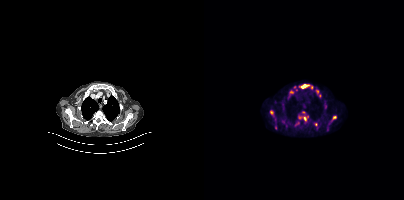
Coordinates are pixels of the whole 404×200 image, on the PET (right) panel. (showing 10 of 12 foci) PSMA-avid tumor lesion bounding boxes (x1, y1, x2, y2): x1=298 y1=111 x2=308 y2=123 / x1=300 y1=84 x2=312 y2=88 / x1=274 y1=121 x2=277 y2=129 / x1=289 y1=90 x2=294 y2=94 / x1=312 y1=122 x2=317 y2=126 / x1=270 y1=110 x2=273 y2=114 / x1=294 y1=86 x2=297 y2=90 / x1=295 y1=122 x2=299 y2=125. Small PSMA-avid foci (2 to 4 PET voxels across) near (center x, center y): (334, 117) / (310, 120).
modality: PSMA PET/CT | tracer: [18F]PSMA-1007 | view: axial